Two-panel axial: CT | PSMA PET, [18F]PSMA-1007 tracer. Acquired on Siemens Biograph mCT Flow 20. Slice 143 of 367.
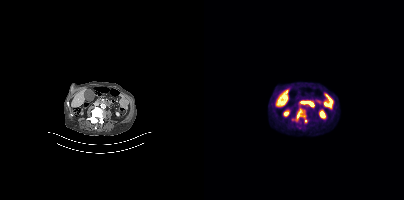
Coordinates are pixels of the whole 404×200 image, on the PET (right) panel. (showing 1 of 2 foci) PSMA-avid tumor lesion bounding box (x1, y1, x2, y2): x1=292 y1=117 x2=308 y2=123.